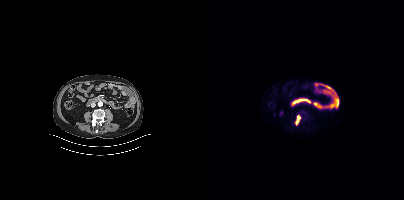
- Left: CT. Right: PSMA PET, same axial level, [18F]PSMA-1007 tracer
- acquired on Siemens Biograph mCT Flow 20
- slice 176 of 423
Findings: Coordinates are pixels of the whole 404×200 image, on the PET (right) panel. PSMA-avid tumor lesion bounding box (x1, y1, x2, y2): x1=296 y1=115 x2=300 y2=124.